Technique: Left: CT. Right: PSMA PET, same axial level, 18F-PSMA tracer. acquired on Siemens Biograph mCT Flow 20. slice 170 of 387.
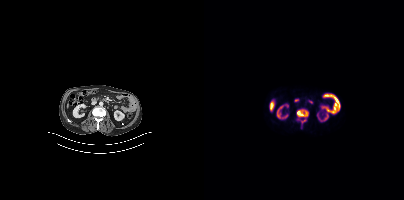
Findings: Coordinates are pixels of the whole 404×200 image, on the PET (right) panel. (showing 1 of 2 foci) PSMA-avid tumor lesion bounding box (x0,y0,x1,y1): [297,110,308,116].